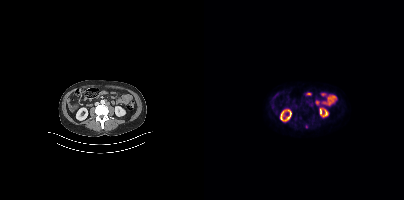
{"modality":"PSMA PET/CT","view":"axial","tracer":"18F-PSMA","image_size":[404,200],"boxes_on":"pet_panel","coord_format":"x0,y0,x1,y1","lesion_bboxes":[],"small_foci_centers":[[306,126]]}